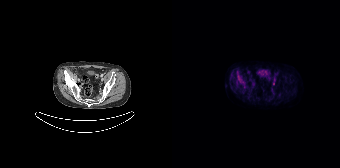
Technique: Paired axial CT (left) and PSMA PET (right), 18F tracer. acquired on Siemens Biograph 64-4R TruePoint. slice position z = -1536 mm.
Findings: Coordinates are pixels of the whole 340×168 image, on the PET (right) panel. Small PSMA-avid focus (2 to 4 PET voxels across) near (center x, center y): (271, 89).